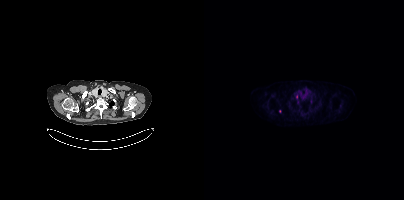
modality: PSMA PET/CT | tracer: [18F]PSMA-1007 | view: axial
Only PSMA-avid lesion pieces thinner than 2 PET voxels on this slice (not listed).